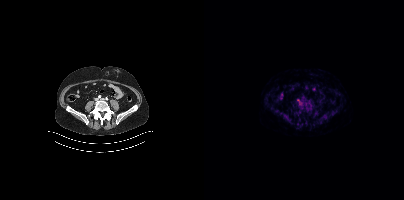
Technique: Paired axial CT (left) and PSMA PET (right), 18F-PSMA tracer. acquired on Siemens Biograph mCT Flow 20. PET matrix 200×200, 4.1 mm in-plane voxel size.
Findings: Only PSMA-avid lesion pieces thinner than 2 PET voxels on this slice (not listed).